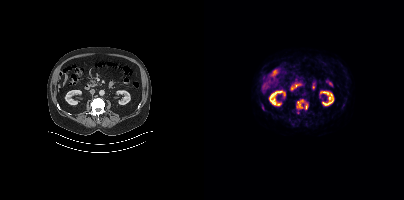
modality: PSMA PET/CT | tracer: 18F-PSMA | view: axial
Coordinates are pixels of the whole 404×200 image, on the PET (right) panel. PSMA-avid tumor lesion bounding box (x1, y1, x2, y2): x1=296 y1=99 x2=307 y2=109.